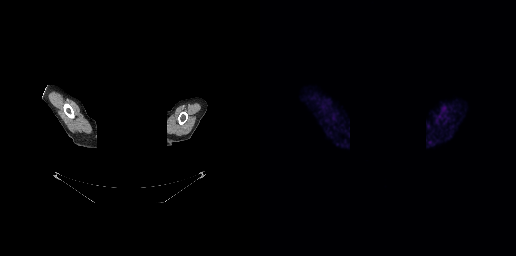
Head region blanked for anonymization (face removed).
No tumor lesions annotated on this slice.